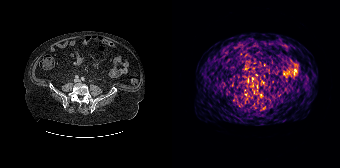
Negative for PSMA-avid disease on this slice.